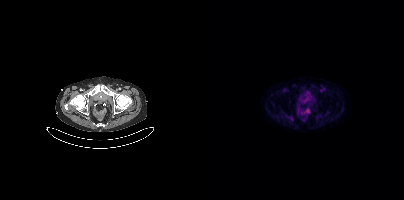
Negative for PSMA-avid disease on this slice.
modality: PSMA PET/CT | tracer: 18F-PSMA | view: axial | PET matrix: 200×200